Two-panel axial: CT | PSMA PET, [68Ga]Ga-PSMA-11 tracer. Slice position z = -1746 mm.
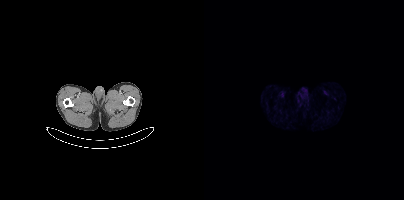
Negative for PSMA-avid disease on this slice.